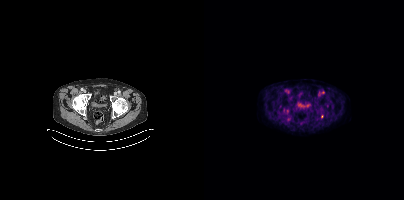
Only PSMA-avid lesion pieces thinner than 2 PET voxels on this slice (not listed).